deidentification: head region blanked (face removed) | modality: PSMA PET/CT | tracer: 18F-PSMA | view: axial
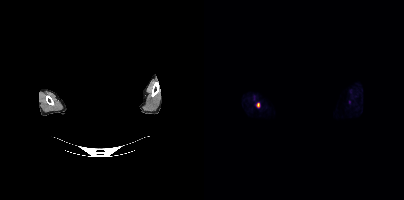
Coordinates are pixels of the whole 404×200 image, on the PET (right) panel. PSMA-avid tumor lesion bounding box (x0,y0,x1,y1): [255,102,260,108].